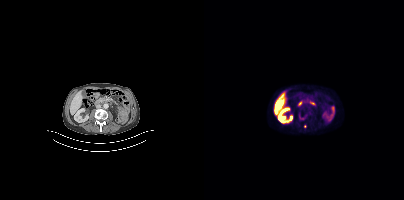
Findings: Coordinates are pixels of the whole 404×200 image, on the PET (right) panel. (showing 1 of 2 foci) PSMA-avid tumor lesion bounding box (x0, y0)-(x1, y1): (299, 115)-(303, 119).
- Two-panel axial: CT | PSMA PET, [18F]PSMA-1007 tracer
- acquired on Siemens Biograph mCT Flow 20